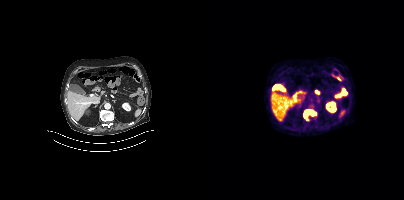
Findings: Coordinates are pixels of the whole 404×200 image, on the PET (right) panel. PSMA-avid tumor lesion bounding box (x1, y1, x2, y2): x1=303 y1=109 x2=316 y2=120.
- Left: CT. Right: PSMA PET, same axial level, [18F]PSMA-1007 tracer
- slice 226 of 429
- PET matrix 200×200, 4.1 mm in-plane voxel size